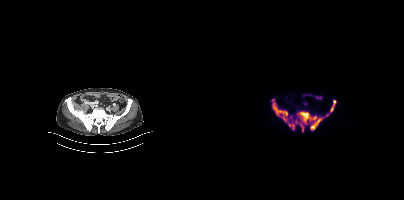
- Two-panel axial: CT | PSMA PET, [18F]PSMA-1007 tracer
Findings: Coordinates are pixels of the whole 404×200 image, on the PET (right) panel. PSMA-avid tumor lesion bounding boxes (x0, y0)-(x1, y1): (272, 99)-(323, 131) | (330, 100)-(335, 112). Small PSMA-avid foci (2 to 4 PET voxels across) near (center x, center y): (327, 115) | (290, 116).